Left: CT. Right: PSMA PET, same axial level, 18F tracer. Acquired on Siemens Biograph mCT Flow 20. Slice position z = -1406 mm.
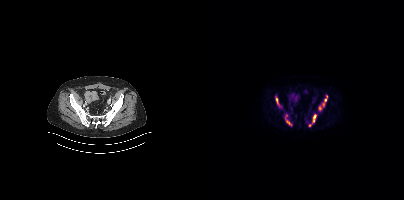
Coordinates are pixels of the whole 404×200 image, on the PET (right) panel. PSMA-avid tumor lesion bounding boxes:
| # | x0 | y0 | x1 | y1 |
|---|---|---|---|---|
| 1 | 322 | 95 | 327 | 106 |
| 2 | 275 | 96 | 278 | 104 |
| 3 | 313 | 115 | 316 | 121 |
| 4 | 286 | 120 | 291 | 125 |
Small PSMA-avid foci (2 to 4 PET voxels across) near (center x, center y): (320, 107); (310, 125); (286, 115).